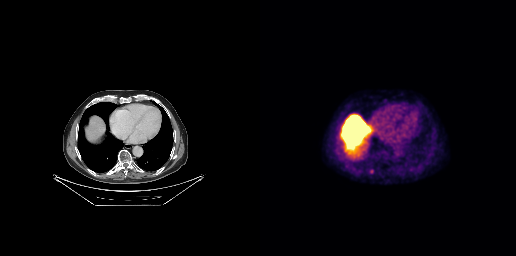
{"modality":"PSMA PET/CT","view":"axial","tracer":"[18F]PSMA-1007","image_size":[516,256],"boxes_on":"pet_panel","coord_format":"x0,y0,x1,y1","lesion_bboxes":[[369,169,374,173]]}